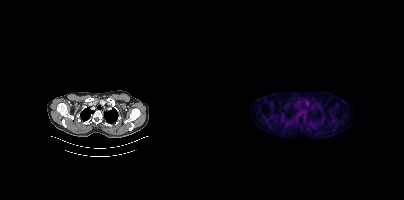
This slice has no annotated PSMA-avid lesion. Paired axial CT (left) and PSMA PET (right), [18F]PSMA-1007 tracer. PET matrix 200×200, 4.1 mm in-plane voxel size.